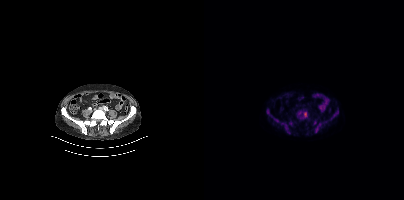
Coordinates are pixels of the whole 404×200 image, on the PET (right) panel. PSMA-avid tumor lesion bounding boxes (x0,y0,x1,y1): [297,111,307,119] [281,123,290,133] [315,122,321,132] [331,112,338,119] [271,115,279,122] [267,109,269,115] [289,121,292,125] [314,120,316,124]. Small PSMA-avid focus (2 to 4 PET voxels across) near (center x, center y): (325, 121).